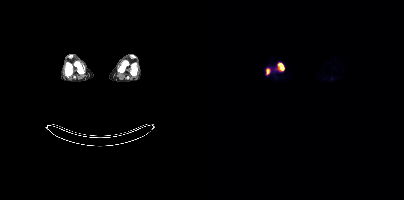
{"modality":"PSMA PET/CT","view":"axial","tracer":"[18F]PSMA-1007","image_size":[404,200],"boxes_on":"pet_panel","coord_format":"x0,y0,x1,y1","lesion_bboxes":[[278,63,284,70],[266,69,269,74]]}